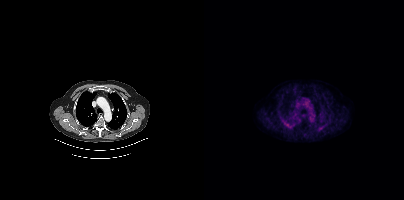
{"image_size":[404,200],"boxes_on":"pet_panel","coord_format":"x0,y0,x1,y1","psma_avid_lesions":false,"modality":"PSMA PET/CT","view":"axial","tracer":"[18F]PSMA-1007"}